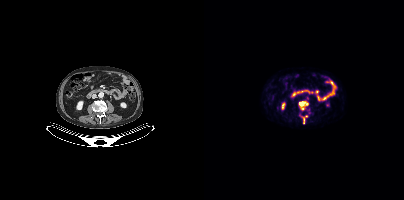
{"modality":"PSMA PET/CT","view":"axial","tracer":"18F","image_size":[404,200],"boxes_on":"pet_panel","coord_format":"x0,y0,x1,y1","partial":true,"lesion_bboxes":[[302,115,307,123],[299,102,305,105]],"small_foci_centers":[[302,109]]}